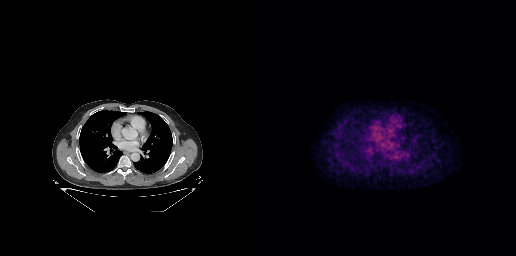
- Two-panel axial: CT | PSMA PET, [18F]PSMA-1007 tracer
- slice position z = -250 mm
Findings: This slice has no annotated PSMA-avid lesion.